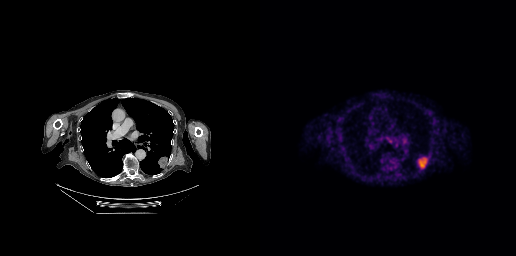
Coordinates are pixels of the whole 516×256 image, on the PET (right) panel. PSMA-avid tumor lesion bounding box (x0, y0)-(x1, y1): (418, 157)-(427, 168).